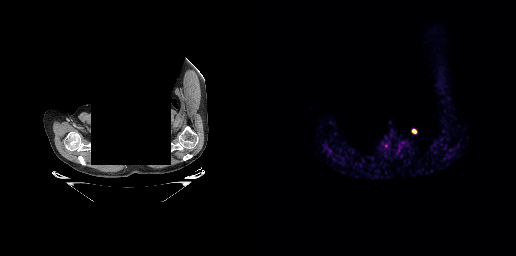
Any black rectangle over the head is a privacy mask, not anatomy. Left: CT. Right: PSMA PET, same axial level, [18F]PSMA-1007 tracer. PET matrix 256×256, 2.7 mm in-plane voxel size. Coordinates are pixels of the whole 516×256 image, on the PET (right) panel. PSMA-avid tumor lesion bounding box (x0,y0,x1,y1): [412,129,416,133].